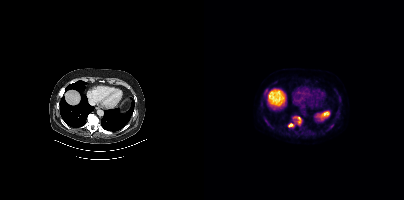
Technique: Paired axial CT (left) and PSMA PET (right), 18F tracer.
Findings: Coordinates are pixels of the whole 404×200 image, on the PET (right) panel. PSMA-avid tumor lesion bounding boxes (x0,y0,x1,y1): [293,116,301,124] [288,123,294,127]. Small PSMA-avid focus (2 to 4 PET voxels across) near (center x, center y): (266, 89).